modality: PSMA PET/CT | tracer: 18F-PSMA | view: axial
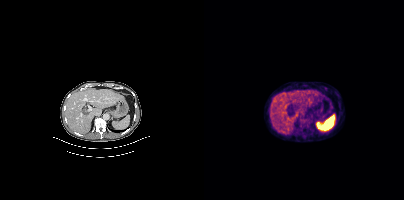
Coordinates are pixels of the whole 404×200 image, on the PET (right) panel. PSMA-avid tumor lesion bounding box (x0,y0,x1,y1): [298,117,311,126].